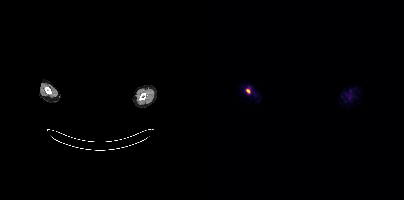
modality: PSMA PET/CT | tracer: [18F]PSMA-1007 | view: axial | deidentification: head region blanked (face removed)
Coordinates are pixels of the whole 404×200 image, on the PET (right) panel. PSMA-avid tumor lesion bounding box (x0,y0,x1,y1): [246,89,249,93].